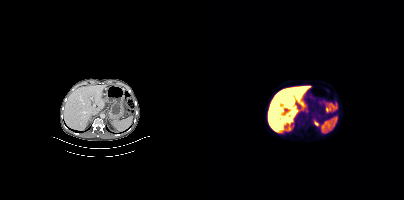
Coordinates are pixels of the whole 404×200 image, on the PET (right) panel. PSMA-avid tumor lesion bounding box (x1, y1, x2, y2): x1=304 y1=108 x2=307 y2=112. Paired axial CT (left) and PSMA PET (right), 18F tracer. Acquired on Siemens Biograph mCT Flow 20. Slice position z = -1244 mm. PET matrix 200×200, 4.1 mm in-plane voxel size.